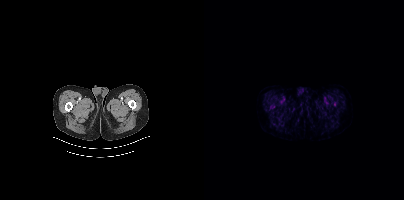
Findings: No tumor lesions annotated on this slice.
Technique: Paired axial CT (left) and PSMA PET (right), 18F tracer. PET matrix 200×200, 4.1 mm in-plane voxel size.